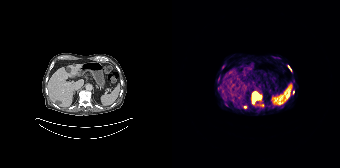
Coordinates are pixels of the whole 340×168 image, on the PET (right) panel. PSMA-avid tumor lesion bounding boxes:
| # | x0 | y0 | x1 | y1 |
|---|---|---|---|---|
| 1 | 252 | 92 | 257 | 97 |
| 2 | 288 | 65 | 291 | 70 |
Small PSMA-avid foci (2 to 4 PET voxels across) near (center x, center y): (245, 107); (254, 99); (293, 92); (260, 96); (262, 104).
Two-panel axial: CT | PSMA PET, 68Ga-PSMA tracer. Slice 89 of 165. PET matrix 168×168, 4.1 mm in-plane voxel size.